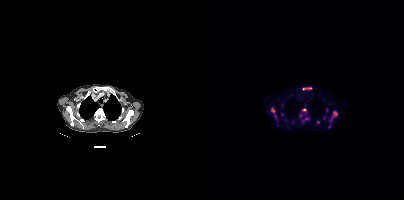
{"image_size":[404,200],"boxes_on":"pet_panel","coord_format":"x0,y0,x1,y1","partial":true,"lesion_bboxes":[[271,107,276,117],[330,111,337,120],[302,87,312,90],[302,118,309,122],[302,109,306,111]],"small_foci_centers":[[301,115],[318,122],[327,109]],"modality":"PSMA PET/CT","view":"axial","tracer":"18F-PSMA"}